modality: PSMA PET/CT | tracer: [18F]PSMA-1007 | view: axial
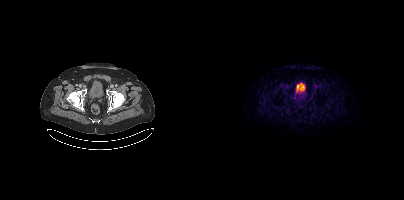
Coordinates are pixels of the whole 404×200 image, on the PET (right) panel. PSMA-avid tumor lesion bounding box (x1, y1, x2, y2): x1=286 y1=84 x2=292 y2=88.